The head region is masked for de-identification. Left: CT. Right: PSMA PET, same axial level, [68Ga]Ga-PSMA-11 tracer. Acquired on GE Discovery 690. Slice position z = -238 mm.
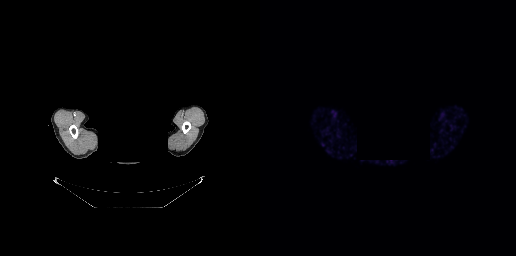
No tumor lesions annotated on this slice.